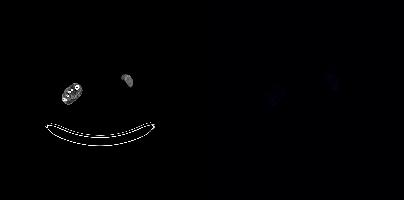
No tumor lesions annotated on this slice. Left: CT. Right: PSMA PET, same axial level, [18F]PSMA-1007 tracer. Slice 11 of 963. PET matrix 200×200, 4.1 mm in-plane voxel size.